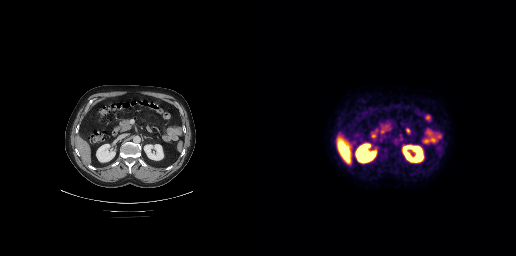
{"image_size":[516,256],"boxes_on":"pet_panel","coord_format":"x0,y0,x1,y1","psma_avid_lesions":false,"modality":"PSMA PET/CT","view":"axial","tracer":"18F-PSMA"}